The head region is masked for de-identification.
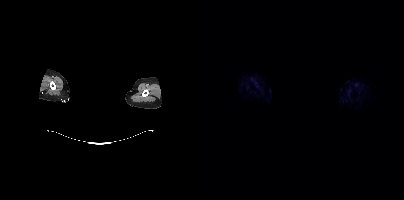
This slice has no annotated PSMA-avid lesion.